Two-panel axial: CT | PSMA PET, 18F tracer. Slice 301 of 427. PET matrix 200×200, 4.1 mm in-plane voxel size.
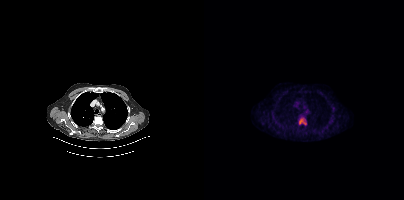
Coordinates are pixels of the whole 404×200 image, on the PET (right) panel. PSMA-avid tumor lesion bounding box (x0,y0,x1,y1): [299,118,306,124].